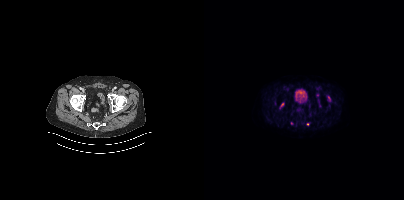
{"image_size":[404,200],"boxes_on":"pet_panel","coord_format":"x0,y0,x1,y1","lesion_bboxes":[],"small_foci_centers":[[282,105],[307,124]],"modality":"PSMA PET/CT","view":"axial","tracer":"18F"}